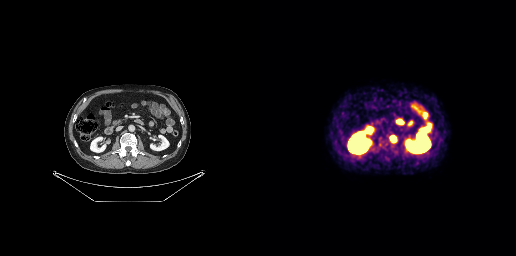
Findings: Coordinates are pixels of the whole 516×256 image, on the PET (right) panel. PSMA-avid tumor lesion bounding box (x1, y1, x2, y2): x1=390 y1=136 x2=396 y2=142.
Technique: Two-panel axial: CT | PSMA PET, 68Ga tracer. acquired on GE Discovery 690. PET matrix 256×256, 2.7 mm in-plane voxel size.